Left: CT. Right: PSMA PET, same axial level, 18F tracer. Slice 269 of 413.
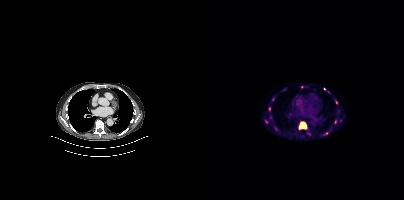
Coordinates are pixels of the whole 404×200 image, on the PET (right) panel. (showing 6 of 8 foci) PSMA-avid tumor lesion bounding box (x1, y1, x2, y2): x1=299 y1=122 x2=306 y2=129. Small PSMA-avid foci (2 to 4 PET voxels across) near (center x, center y): (324, 89) / (269, 109) / (301, 86) / (326, 133) / (266, 121).